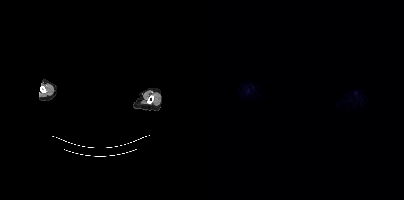
No tumor lesions annotated on this slice.
De-identified by setting a box covering the face to black before release.